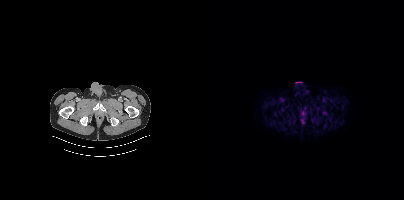
Only PSMA-avid lesion pieces thinner than 2 PET voxels on this slice (not listed). Paired axial CT (left) and PSMA PET (right), 18F tracer. Slice 51 of 417.